- Two-panel axial: CT | PSMA PET, 18F tracer
- acquired on Siemens Biograph mCT Flow 20
- PET matrix 200×200, 4.1 mm in-plane voxel size
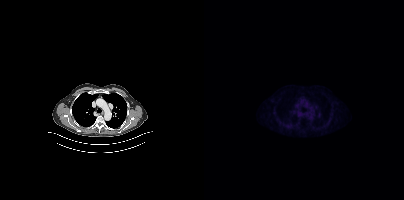
Findings: Negative for PSMA-avid disease on this slice.